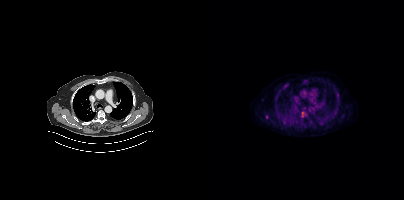
Paired axial CT (left) and PSMA PET (right), [18F]PSMA-1007 tracer. PET matrix 200×200, 4.1 mm in-plane voxel size. Coordinates are pixels of the whole 404×200 image, on the PET (right) panel. PSMA-avid tumor lesion bounding box (x1, y1, x2, y2): x1=301 y1=111 x2=307 y2=117. Small PSMA-avid foci (2 to 4 PET voxels across) near (center x, center y): (266, 117) / (310, 121).